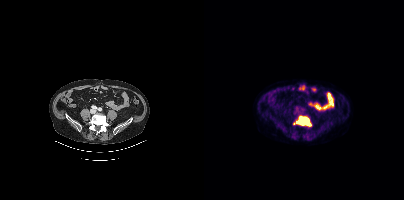
Coordinates are pixels of the whole 404×200 image, on the PET (right) panel. PSMA-avid tumor lesion bounding boxes:
| # | x0 | y0 | x1 | y1 |
|---|---|---|---|---|
| 1 | 293 | 116 | 311 | 126 |
Left: CT. Right: PSMA PET, same axial level, [18F]PSMA-1007 tracer.